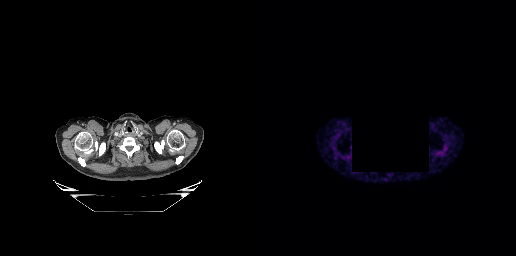
{"modality":"PSMA PET/CT","view":"axial","tracer":"68Ga","image_size":[516,256],"boxes_on":"pet_panel","coord_format":"x0,y0,x1,y1","redaction":"rectangle blanked before release","psma_avid_lesions":false}